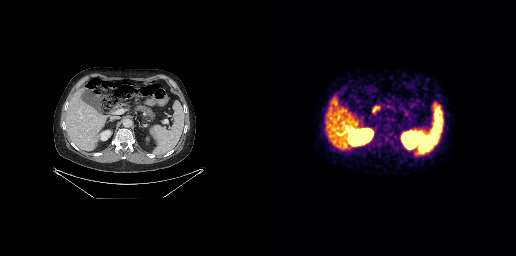
Two-panel axial: CT | PSMA PET, 68Ga tracer. Acquired on GE Discovery 690. This slice has no annotated PSMA-avid lesion.